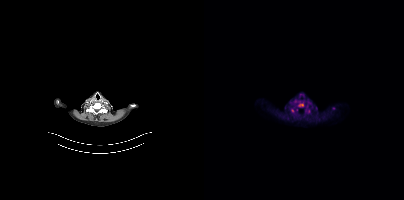
- Two-panel axial: CT | PSMA PET, 18F-PSMA tracer
- slice position z = -351 mm
- PET matrix 200×200, 4.1 mm in-plane voxel size
Findings: Coordinates are pixels of the whole 404×200 image, on the PET (right) panel. (showing 1 of 2 foci) PSMA-avid tumor lesion bounding box (x1, y1, x2, y2): x1=299 y1=104 x2=303 y2=106.